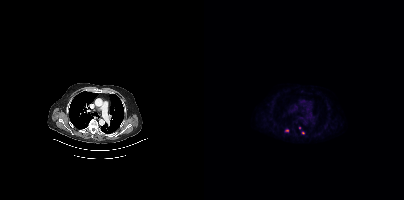
Coordinates are pixels of the whole 404×200 image, on the PET (right) panel. Small PSMA-avid foci (2 to 4 PET voxels across) near (center x, center y): (286, 130) | (303, 132) | (299, 127).